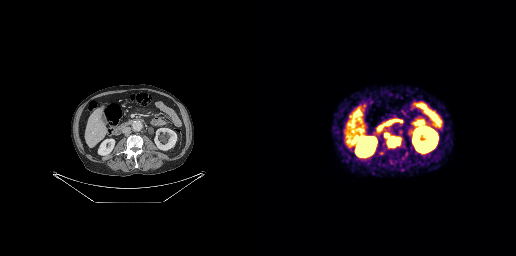
- Paired axial CT (left) and PSMA PET (right), 68Ga-PSMA tracer
- slice position z = -687 mm
Findings: Coordinates are pixels of the whole 516×256 image, on the PET (right) panel. PSMA-avid tumor lesion bounding box (x1, y1, x2, y2): x1=385 y1=133 x2=402 y2=147. Small PSMA-avid focus (2 to 4 PET voxels across) near (center x, center y): (381, 153).